Technique: Left: CT. Right: PSMA PET, same axial level, [18F]PSMA-1007 tracer. acquired on Siemens Biograph mCT Flow 20. slice position z = -1140 mm. PET matrix 200×200, 4.1 mm in-plane voxel size.
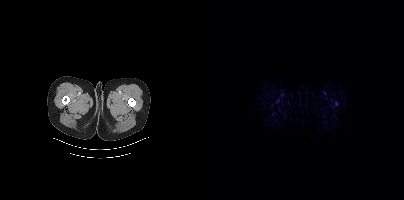
Findings: Coordinates are pixels of the whole 404×200 image, on the PET (right) panel. Small PSMA-avid focus (2 to 4 PET voxels across) near (center x, center y): (336, 103).